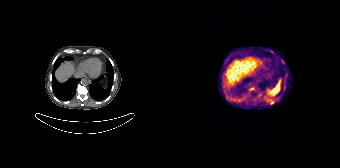
modality: PSMA PET/CT | tracer: 68Ga | view: axial | PET matrix: 168×168
Coordinates are pixels of the whole 340×168 image, on the PET (right) panel. Small PSMA-avid foci (2 to 4 PET voxels across) near (center x, center y): (272, 102) / (251, 88) / (238, 99).